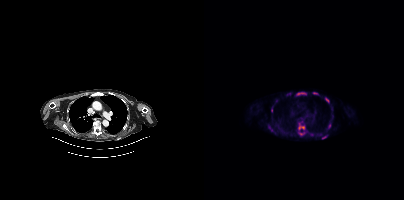
Coordinates are pixels of the whole 404×200 image, on the PET (right) panel. (showing 12 of 14 foci) PSMA-avid tumor lesion bounding boxes (x1, y1, x2, y2): x1=298 y1=123 x2=304 y2=129 / x1=321 y1=135 x2=327 y2=139 / x1=325 y1=98 x2=329 y2=102 / x1=270 y1=129 x2=275 y2=133 / x1=313 y1=92 x2=318 y2=94 / x1=328 y1=124 x2=330 y2=128 / x1=298 y1=93 x2=304 y2=94 / x1=271 y1=107 x2=272 y2=112. Small PSMA-avid foci (2 to 4 PET voxels across) near (center x, center y): (300, 134) / (320, 134) / (311, 134) / (276, 100).